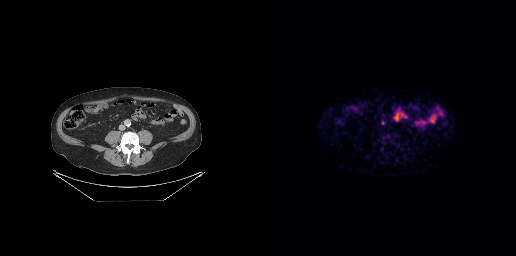
Technique: Two-panel axial: CT | PSMA PET, 18F tracer. slice position z = -478 mm. PET matrix 256×256, 2.7 mm in-plane voxel size.
Findings: Coordinates are pixels of the whole 516×256 image, on the PET (right) panel. Small PSMA-avid focus (2 to 4 PET voxels across) near (center x, center y): (382, 122).